Left: CT. Right: PSMA PET, same axial level, [68Ga]Ga-PSMA-11 tracer.
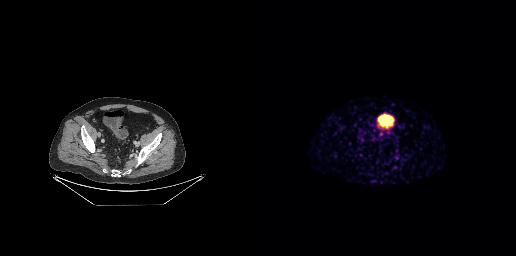
Negative for PSMA-avid disease on this slice.